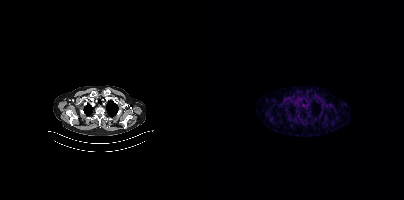
This slice has no annotated PSMA-avid lesion. Two-panel axial: CT | PSMA PET, 68Ga-PSMA tracer. Slice 309 of 385.